Left: CT. Right: PSMA PET, same axial level, 18F-PSMA tracer. Slice 61 of 263. PET matrix 256×256, 2.7 mm in-plane voxel size.
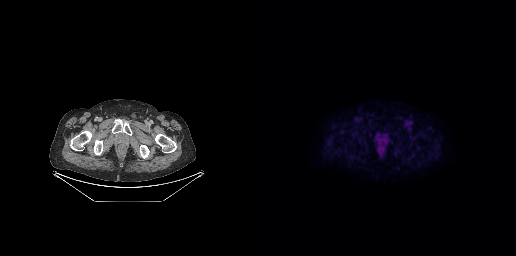
No tumor lesions annotated on this slice.